modality: PSMA PET/CT | tracer: 18F-PSMA | view: axial
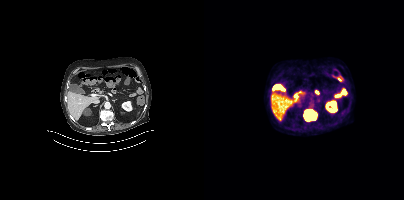
Coordinates are pixels of the whole 404×200 image, on the PET (right) panel. PSMA-avid tumor lesion bounding box (x0,y0,x1,y1): [303,109,317,121].